- Left: CT. Right: PSMA PET, same axial level, [68Ga]Ga-PSMA-11 tracer
- acquired on GE Discovery 690
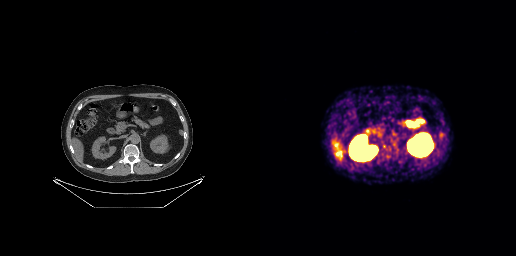
Findings: No PSMA-avid tumor lesions on this slice.